modality: PSMA PET/CT | tracer: [18F]PSMA-1007 | view: axial | PET matrix: 200×200
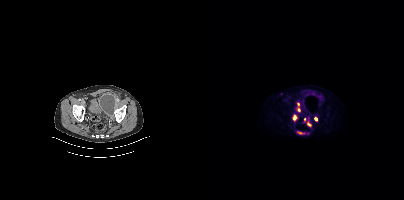
Coordinates are pixels of the whole 404×200 image, on the PET (right) panel. (showing 5 of 6 foci) PSMA-avid tumor lesion bounding box (x0, y0)-(x1, y1): (293, 115)-(296, 120). Small PSMA-avid foci (2 to 4 PET voxels across) near (center x, center y): (299, 109); (315, 118); (308, 124); (298, 104).